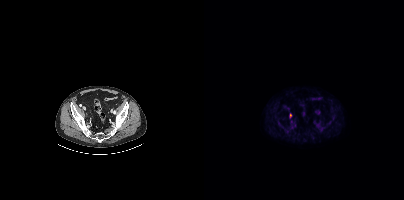
- Left: CT. Right: PSMA PET, same axial level, [18F]PSMA-1007 tracer
- acquired on Siemens Biograph mCT Flow 20
- slice position z = -938 mm
- PET matrix 200×200, 4.1 mm in-plane voxel size
Findings: Coordinates are pixels of the whole 404×200 image, on the PET (right) panel. Small PSMA-avid focus (2 to 4 PET voxels across) near (center x, center y): (290, 115).